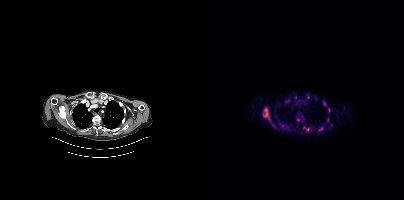
Coordinates are pixels of the whole 404×200 image, on the PET (right) panel. PSMA-avid tumor lesion bounding boxes:
| # | x0 | y0 | x1 | y1 |
|---|---|---|---|---|
| 1 | 263 | 107 | 269 | 119 |
| 2 | 303 | 126 | 310 | 131 |
| 3 | 319 | 126 | 323 | 131 |
| 4 | 285 | 99 | 289 | 103 |
| 5 | 327 | 117 | 329 | 122 |
| 6 | 323 | 100 | 325 | 105 |
Small PSMA-avid foci (2 to 4 PET voxels across) near (center x, center y): (298, 119); (308, 96); (331, 125); (329, 109).
Paired axial CT (left) and PSMA PET (right), [18F]PSMA-1007 tracer.